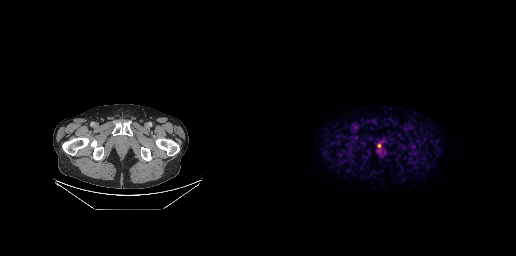
Coordinates are pixels of the whole 516×256 image, on the PET (right) panel. PSMA-avid tumor lesion bounding box (x0, y0)-(x1, y1): (377, 143)-(381, 148). Left: CT. Right: PSMA PET, same axial level, 18F tracer. Acquired on GE Discovery 690. PET matrix 256×256, 2.7 mm in-plane voxel size.